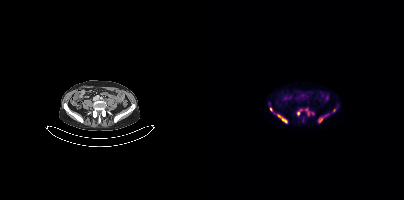
Left: CT. Right: PSMA PET, same axial level, 18F tracer.
Coordinates are pixels of the whole 404×200 image, on the PET (right) panel. PSMA-avid tumor lesion bounding boxes (partial; 1 more focus not listed):
| # | x0 | y0 | x1 | y1 |
|---|---|---|---|---|
| 1 | 276 | 114 | 287 | 123 |
| 2 | 318 | 114 | 328 | 122 |
| 3 | 305 | 108 | 314 | 115 |
| 4 | 297 | 109 | 302 | 115 |
| 5 | 270 | 107 | 272 | 111 |
Small PSMA-avid focus (2 to 4 PET voxels across) near (center x, center y): (334, 110).